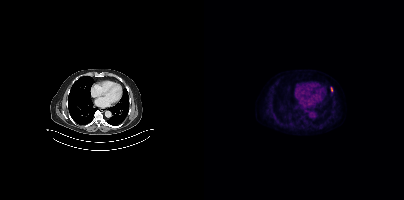
Left: CT. Right: PSMA PET, same axial level, [18F]PSMA-1007 tracer. Acquired on Siemens Biograph mCT Flow 20. PET matrix 200×200, 4.1 mm in-plane voxel size. Coordinates are pixels of the whole 404×200 image, on the PET (right) panel. PSMA-avid tumor lesion bounding box (x0,y0,x1,y1): [331,87,332,91].